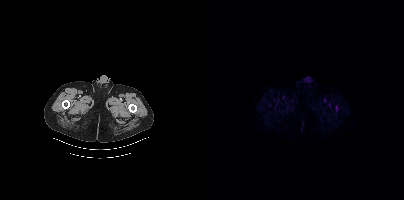
Left: CT. Right: PSMA PET, same axial level, 18F tracer. Acquired on Siemens Biograph mCT Flow 20. PET matrix 200×200, 4.1 mm in-plane voxel size. Coordinates are pixels of the whole 404×200 image, on the PET (right) panel. Small PSMA-avid focus (2 to 4 PET voxels across) near (center x, center y): (336, 109).